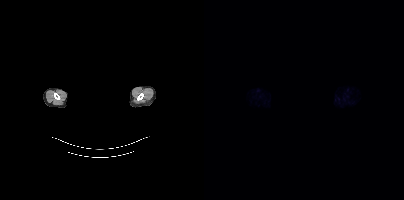
Head region blanked for anonymization (face removed).
This slice has no annotated PSMA-avid lesion.